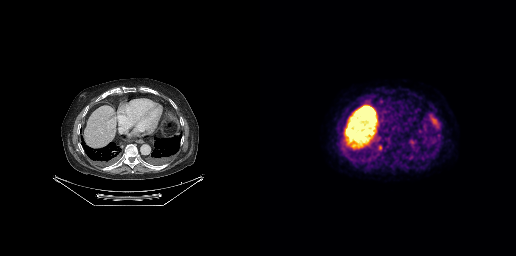
modality: PSMA PET/CT | tracer: [18F]PSMA-1007 | view: axial
Coordinates are pixels of the whole 516×256 image, on the PET (right) panel. (showing 4 of 5 foci) PSMA-avid tumor lesion bounding boxes (x0,y0,x1,y1): [429,114,439,128]; [409,139,415,144]; [377,145,382,150]. Small PSMA-avid focus (2 to 4 PET voxels across) near (center x, center y): (434, 142).